modality: PSMA PET/CT | tracer: [18F]PSMA-1007 | view: axial
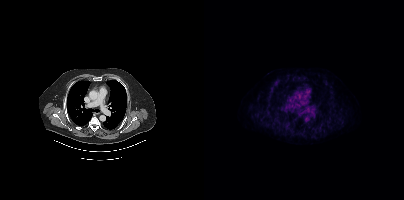
No tumor lesions annotated on this slice.